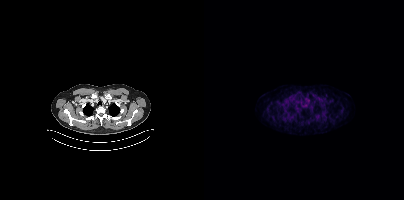
- Paired axial CT (left) and PSMA PET (right), 68Ga-PSMA tracer
- acquired on Siemens Biograph mCT Flow 20
- slice position z = -1216 mm
Findings: This slice has no annotated PSMA-avid lesion.